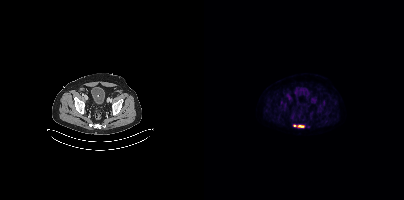
{"modality":"PSMA PET/CT","view":"axial","tracer":"18F-PSMA","image_size":[404,200],"boxes_on":"pet_panel","coord_format":"x0,y0,x1,y1","lesion_bboxes":[[293,124,304,127]]}